Two-panel axial: CT | PSMA PET, [18F]PSMA-1007 tracer.
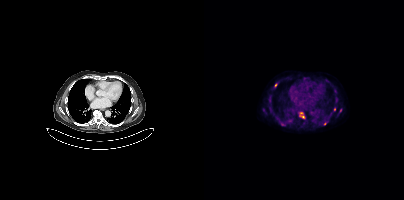
Coordinates are pixels of the whole 404×200 image, on the PET (right) panel. PSMA-avid tumor lesion bounding boxes (partial; 2 more foci not listed):
| # | x0 | y0 | x1 | y1 |
|---|---|---|---|---|
| 1 | 299 | 112 | 304 | 118 |
Small PSMA-avid foci (2 to 4 PET voxels across) near (center x, center y): (269, 100); (276, 85); (334, 109); (325, 123); (340, 110); (282, 124).